Technique: Left: CT. Right: PSMA PET, same axial level, [18F]PSMA-1007 tracer. slice 171 of 381.
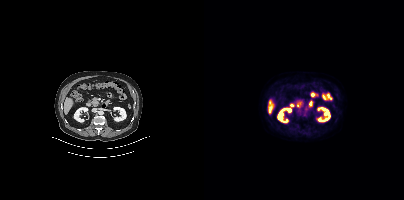
Findings: Negative for PSMA-avid disease on this slice.